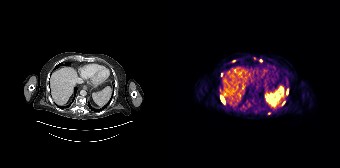
Paired axial CT (left) and PSMA PET (right), [68Ga]Ga-PSMA-11 tracer. Acquired on Siemens Biograph 64-4R TruePoint. Slice 133 of 195. PET matrix 168×168, 4.1 mm in-plane voxel size.
Coordinates are pixels of the whole 340×168 image, on the PET (right) panel. PSMA-avid tumor lesion bounding boxes (partial; 3 more foci not listed):
| # | x0 | y0 | x1 | y1 |
|---|---|---|---|---|
| 1 | 220 | 95 | 224 | 103 |
| 2 | 287 | 90 | 288 | 94 |
Small PSMA-avid foci (2 to 4 PET voxels across) near (center x, center y): (221, 74); (283, 103); (260, 60).